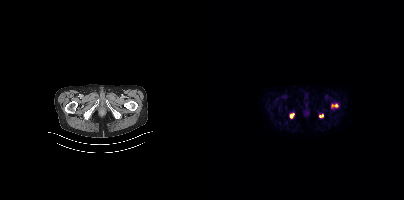
{"modality":"PSMA PET/CT","view":"axial","tracer":"18F","image_size":[404,200],"boxes_on":"pet_panel","coord_format":"x0,y0,x1,y1","partial":true,"lesion_bboxes":[[290,113,293,117],[319,114,323,117]],"small_foci_centers":[[336,105]]}